- Two-panel axial: CT | PSMA PET, 18F tracer
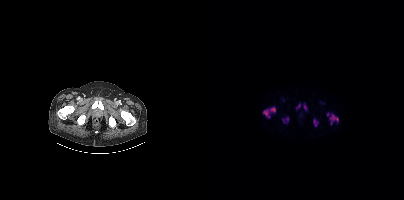
Findings: Coordinates are pixels of the whole 404×200 image, on the PET (right) panel. (showing 7 of 9 foci) PSMA-avid tumor lesion bounding boxes (x1, y1, x2, y2): x1=263 y1=107 x2=275 y2=118 / x1=329 y1=114 x2=338 y2=124 / x1=313 y1=119 x2=318 y2=126 / x1=327 y1=112 x2=329 y2=116. Small PSMA-avid foci (2 to 4 PET voxels across) near (center x, center y): (299, 104) / (304, 104) / (287, 118).